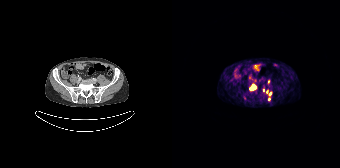
Coordinates are pixels of the whole 340×168 image, on the PET (right) panel. (showing 4 of 5 foci) PSMA-avid tumor lesion bounding box (x0, y0)-(x1, y1): (250, 85)-(255, 89). Small PSMA-avid foci (2 to 4 PET voxels across) near (center x, center y): (270, 93) / (263, 90) / (268, 99).
modality: PSMA PET/CT | tracer: 68Ga | view: axial